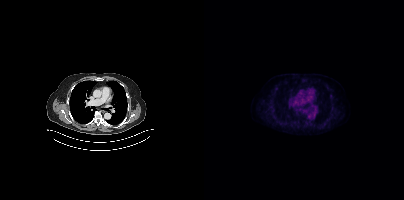
No tumor lesions annotated on this slice.